Paired axial CT (left) and PSMA PET (right), 18F tracer.
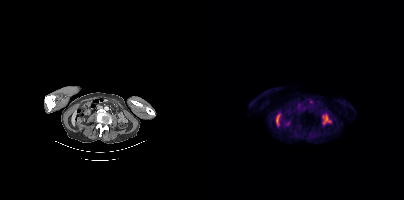
This slice has no annotated PSMA-avid lesion.